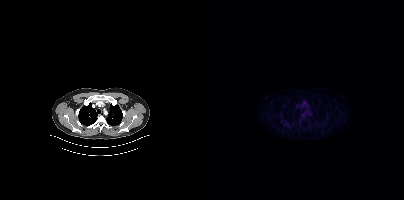
Paired axial CT (left) and PSMA PET (right), 18F tracer. Slice position z = -960 mm. Negative for PSMA-avid disease on this slice.